- Two-panel axial: CT | PSMA PET, 18F-PSMA tracer
- acquired on Siemens Biograph mCT Flow 20
- slice position z = -162 mm
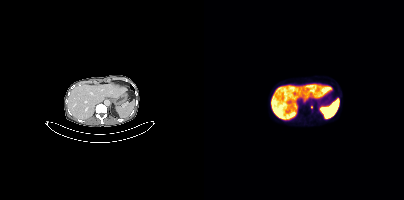
Findings: Coordinates are pixels of the whole 404×200 image, on the PET (right) panel. Small PSMA-avid focus (2 to 4 PET voxels across) near (center x, center y): (311, 106).